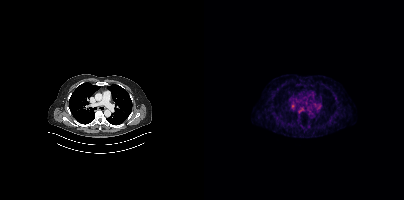
{"modality":"PSMA PET/CT","view":"axial","tracer":"[68Ga]Ga-PSMA-11","image_size":[404,200],"boxes_on":"pet_panel","coord_format":"x0,y0,x1,y1","lesion_bboxes":[],"small_foci_centers":[[293,106]]}